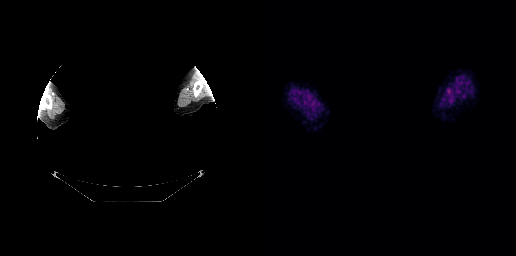
Facial anatomy redacted by setting a rectangular region of the head to black. Paired axial CT (left) and PSMA PET (right), 18F-PSMA tracer. Negative for PSMA-avid disease on this slice.